- Left: CT. Right: PSMA PET, same axial level, 18F tracer
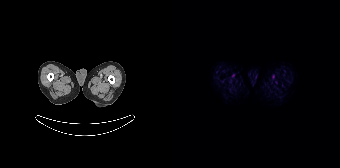
Findings: No PSMA-avid tumor lesions on this slice.